modality: PSMA PET/CT | tracer: 18F-PSMA | view: axial | PET matrix: 200×200
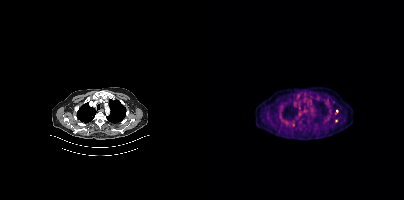
Coordinates are pixels of the whole 404×200 image, on the PET (right) panel. (showing 2 of 3 foci) Small PSMA-avid foci (2 to 4 PET voxels across) near (center x, center y): (336, 120); (335, 113).